modality: PSMA PET/CT | tracer: [18F]PSMA-1007 | view: axial
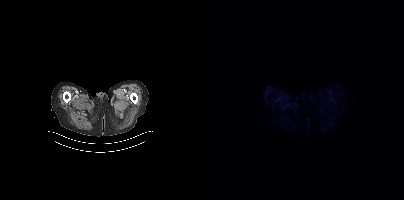
Negative for PSMA-avid disease on this slice.